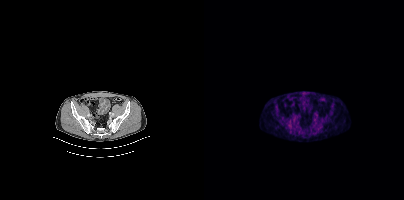
{"modality":"PSMA PET/CT","view":"axial","tracer":"18F","image_size":[404,200],"boxes_on":"pet_panel","coord_format":"x0,y0,x1,y1","psma_avid_lesions":false}